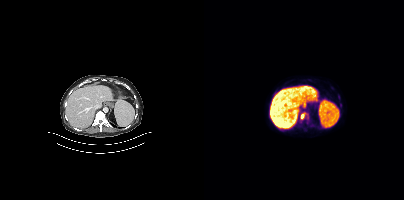
modality: PSMA PET/CT | tracer: 18F-PSMA | view: axial
Coordinates are pixels of the whole 404×200 image, on the PET (right) panel. PSMA-avid tumor lesion bounding box (x0, y0)-(x1, y1): (301, 113)-(305, 117). Small PSMA-avid foci (2 to 4 PET voxels across) near (center x, center y): (340, 104) / (307, 117).